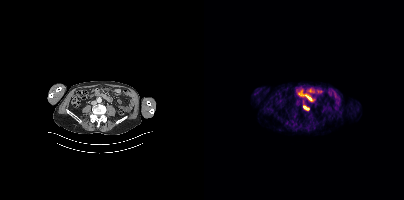
{"modality":"PSMA PET/CT","view":"axial","tracer":"18F-PSMA","image_size":[404,200],"boxes_on":"pet_panel","coord_format":"x0,y0,x1,y1","lesion_bboxes":[[303,106,308,109]]}